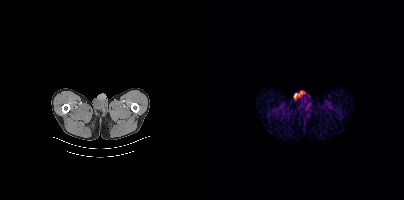
{"modality":"PSMA PET/CT","view":"axial","tracer":"18F-PSMA","image_size":[404,200],"boxes_on":"pet_panel","coord_format":"x0,y0,x1,y1","psma_avid_lesions":false}